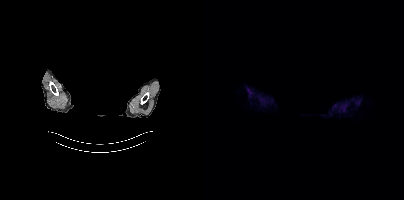
No PSMA-avid tumor lesions on this slice. Left: CT. Right: PSMA PET, same axial level, [18F]PSMA-1007 tracer. Acquired on Siemens Biograph mCT Flow 20. Slice 365 of 389. The face region was removed for patient privacy by blanking a rectangle over the head.